- Paired axial CT (left) and PSMA PET (right), 18F tracer
- a rectangle over the head was blacked out to remove identifiable facial features
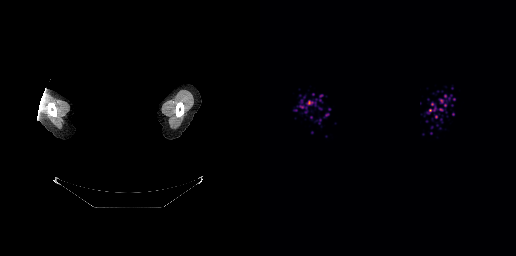
Findings: This slice has no annotated PSMA-avid lesion.